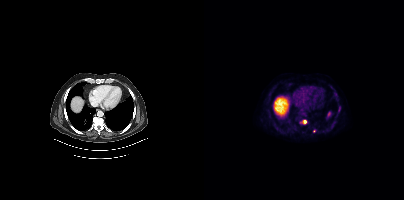
{"modality":"PSMA PET/CT","view":"axial","tracer":"18F","image_size":[404,200],"boxes_on":"pet_panel","coord_format":"x0,y0,x1,y1","partial":true,"lesion_bboxes":[[300,120,306,123]],"small_foci_centers":[[314,131],[335,94]]}